Left: CT. Right: PSMA PET, same axial level, [18F]PSMA-1007 tracer. Acquired on Siemens Biograph mCT Flow 20. Slice 268 of 429.
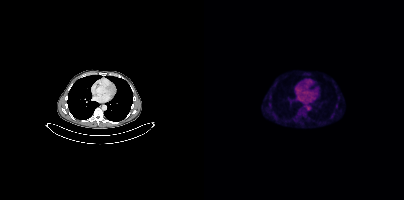
Negative for PSMA-avid disease on this slice.